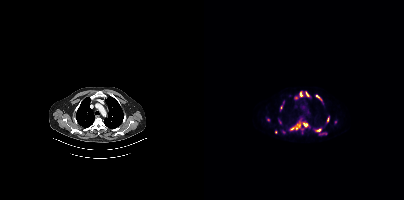
Coordinates are pixels of the whole 404×200 image, on the PET (right) panel. (showing 8 of 9 foci) PSMA-avid tumor lesion bounding boxes (x0, y0)-(x1, y1): (291, 123)-(300, 129) / (303, 122)-(308, 127) / (315, 128)-(321, 131) / (316, 95)-(321, 100). Small PSMA-avid foci (2 to 4 PET voxels across) near (center x, center y): (301, 94) / (328, 119) / (307, 93) / (275, 131). Paired axial CT (left) and PSMA PET (right), 18F tracer. PET matrix 200×200, 4.1 mm in-plane voxel size.